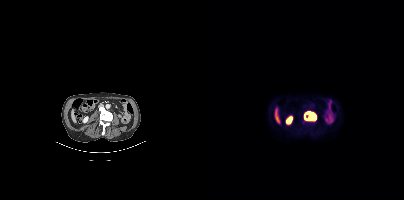
Coordinates are pixels of the whole 404×200 image, on the PET (right) panel. PSMA-avid tumor lesion bounding boxes (x0,y0,x1,y1): [307,112,315,121] [304,114,305,119].